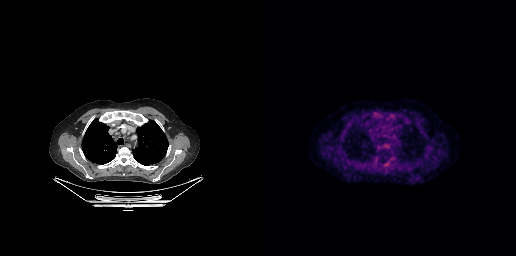
No PSMA-avid tumor lesions on this slice.